Two-panel axial: CT | PSMA PET, 18F-PSMA tracer. Acquired on Siemens Biograph mCT Flow 20. Slice 131 of 411.
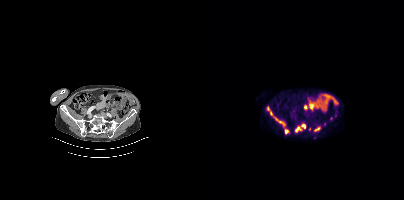
Coordinates are pixels of the whole 404×200 image, on the PET (right) panel. PSMA-avid tumor lesion bounding boxes:
| # | x0 | y0 | x1 | y1 |
|---|---|---|---|---|
| 1 | 266 | 106 | 285 | 126 |
| 2 | 295 | 123 | 306 | 132 |
| 3 | 314 | 126 | 320 | 131 |
| 4 | 285 | 129 | 288 | 133 |
| 5 | 323 | 122 | 326 | 126 |
Small PSMA-avid foci (2 to 4 PET voxels across) near (center x, center y): (336, 114); (309, 128); (331, 118); (314, 137).